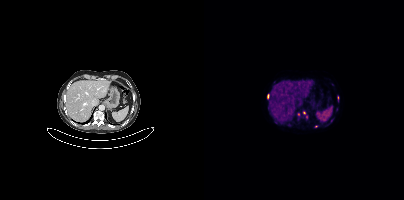
Coordinates are pixels of the whole 404×200 image, on the PET (right) panel. (showing 4 of 6 foci) PSMA-avid tumor lesion bounding boxes (x0, y0)-(x1, y1): (304, 112)-(308, 119) | (267, 94)-(268, 98) | (337, 96)-(338, 100). Small PSMA-avid focus (2 to 4 PET voxels across) near (center x, center y): (316, 126).